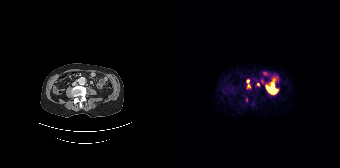
Coordinates are pixels of the whole 340×168 image, on the PET (right) panel. PSMA-avid tumor lesion bounding box (x0, y0)-(x1, y1): (246, 80)-(250, 88). Small PSMA-avid focus (2 to 4 PET voxels across) near (center x, center y): (258, 84).
modality: PSMA PET/CT | tracer: 68Ga | view: axial | PET matrix: 168×168